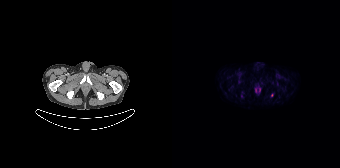
{"image_size":[340,168],"boxes_on":"pet_panel","coord_format":"x0,y0,x1,y1","lesion_bboxes":[],"small_foci_centers":[[272,95]],"modality":"PSMA PET/CT","view":"axial","tracer":"18F-PSMA"}